- Paired axial CT (left) and PSMA PET (right), 18F-PSMA tracer
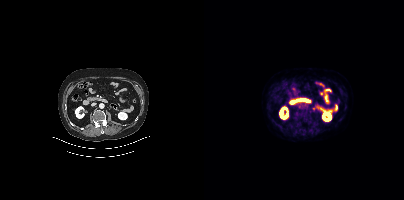
Findings: Only PSMA-avid lesion pieces thinner than 2 PET voxels on this slice (not listed).